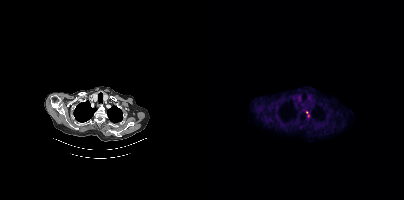
{"image_size":[404,200],"boxes_on":"pet_panel","coord_format":"x0,y0,x1,y1","lesion_bboxes":[],"small_foci_centers":[[306,112],[308,115],[278,118]],"modality":"PSMA PET/CT","view":"axial","tracer":"[18F]PSMA-1007"}